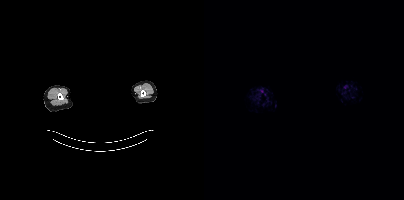
- head region blanked for anonymization (face removed)
- Left: CT. Right: PSMA PET, same axial level, [18F]PSMA-1007 tracer
- acquired on Siemens Biograph mCT Flow 20
- slice 390 of 393
- PET matrix 200×200, 4.1 mm in-plane voxel size
Findings: This slice has no annotated PSMA-avid lesion.